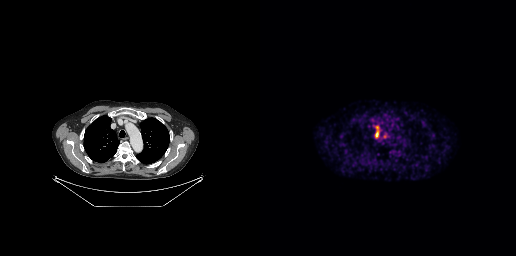
{"modality":"PSMA PET/CT","view":"axial","tracer":"[68Ga]Ga-PSMA-11","image_size":[516,256],"boxes_on":"pet_panel","coord_format":"x0,y0,x1,y1","lesion_bboxes":[[375,127,378,137]]}